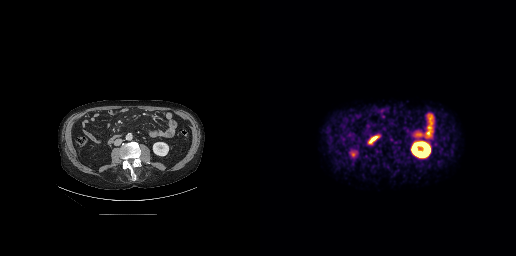
No tumor lesions annotated on this slice.